Paired axial CT (left) and PSMA PET (right), 18F-PSMA tracer. Acquired on Siemens Biograph mCT Flow 20. Slice position z = -1004 mm.
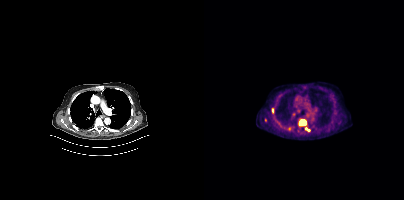
Coordinates are pixels of the whole 404×200 image, on the PET (right) panel. PSMA-avid tumor lesion bounding boxes (x0, y0)-(x1, y1): (300, 120)-(306, 125) | (305, 128)-(309, 131). Small PSMA-avid foci (2 to 4 PET voxels across) near (center x, center y): (272, 110) | (265, 119).